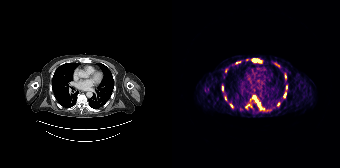
Coordinates are pixels of the whole 340×168 image, on the PET (right) panel. PSMA-avid tumor lesion bounding boxes (partial; 4 more foci not listed):
| # | x0 | y0 | x1 | y1 |
|---|---|---|---|---|
| 1 | 254 | 96 | 264 | 110 |
| 2 | 252 | 58 | 261 | 62 |
| 3 | 245 | 104 | 252 | 109 |
| 4 | 284 | 93 | 286 | 97 |
| 5 | 236 | 61 | 240 | 63 |
Small PSMA-avid foci (2 to 4 PET voxels across) near (center x, center y): (285, 76); (225, 97); (278, 103); (222, 88); (225, 70); (231, 105).
Left: CT. Right: PSMA PET, same axial level, [68Ga]Ga-PSMA-11 tracer. Acquired on Siemens Biograph 64-4R TruePoint. Slice position z = -865 mm.